Technique: Left: CT. Right: PSMA PET, same axial level, 18F tracer. slice 175 of 263.
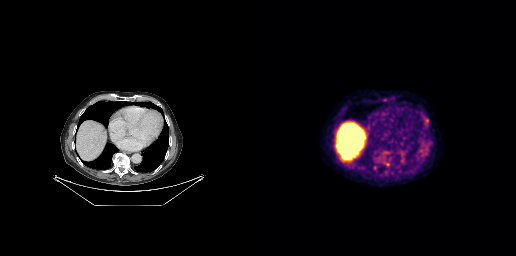
Findings: Coordinates are pixels of the whole 516×256 image, on the PET (right) panel. (showing 2 of 3 foci) PSMA-avid tumor lesion bounding boxes (x0, y0)-(x1, y1): (424, 117)-(429, 125) | (374, 158)-(381, 162).